Privacy masking over the head, with the pixels inside a rectangle set to black.
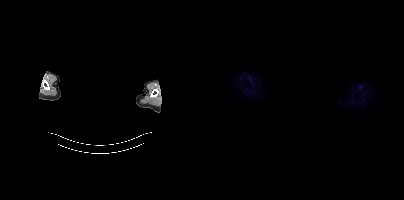
This slice has no annotated PSMA-avid lesion.